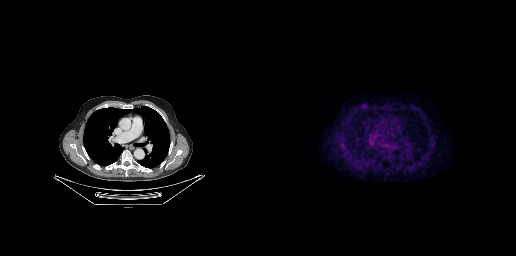
Left: CT. Right: PSMA PET, same axial level, 18F tracer. Slice position z = -210 mm. PET matrix 256×256, 2.7 mm in-plane voxel size. This slice has no annotated PSMA-avid lesion.